- Left: CT. Right: PSMA PET, same axial level, 18F-PSMA tracer
- acquired on Siemens Biograph mCT Flow 20
- slice 372 of 387
- PET matrix 200×200, 4.1 mm in-plane voxel size
- de-identified by setting a box covering the face to black before release
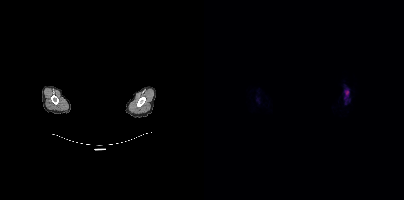
Findings: Coordinates are pixels of the whole 404×200 image, on the PET (right) panel. PSMA-avid tumor lesion bounding box (x0, y0)-(x1, y1): (344, 90)-(349, 98).